Paired axial CT (left) and PSMA PET (right), 18F tracer. PET matrix 168×168, 4.1 mm in-plane voxel size.
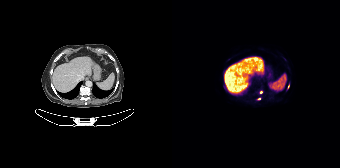
Coordinates are pixels of the whole 340×168 image, on the PET (right) panel. Small PSMA-avid foci (2 to 4 PET voxels across) near (center x, center y): (261, 92); (258, 98); (288, 86).